- Two-panel axial: CT | PSMA PET, [68Ga]Ga-PSMA-11 tracer
- acquired on Siemens Biograph mCT Flow 20
- slice 70 of 393
- PET matrix 200×200, 4.1 mm in-plane voxel size
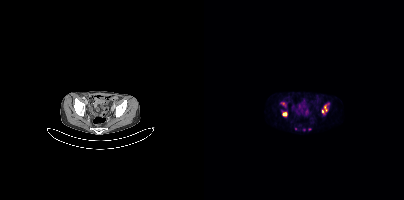
Findings: Coordinates are pixels of the whole 404×200 image, on the PET (right) panel. PSMA-avid tumor lesion bounding box (x0,y0,x1,y1): [322,103,329,113]. Small PSMA-avid foci (2 to 4 PET voxels across) near (center x, center y): (284, 113), (283, 103), (296, 128), (309, 129).